Technique: Left: CT. Right: PSMA PET, same axial level, [18F]PSMA-1007 tracer. slice 19 of 405. PET matrix 200×200, 4.1 mm in-plane voxel size.
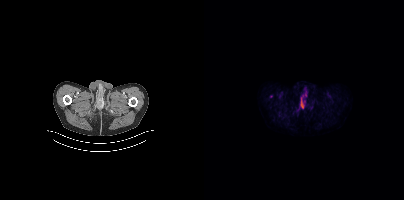
Findings: Coordinates are pixels of the whole 404×200 image, on the PET (right) panel. PSMA-avid tumor lesion bounding boxes (x1, y1, x2, y2): x1=300 y1=95 x2=305 y2=108 / x1=304 y1=87 x2=307 y2=92. Small PSMA-avid focus (2 to 4 PET voxels across) near (center x, center y): (305, 95).